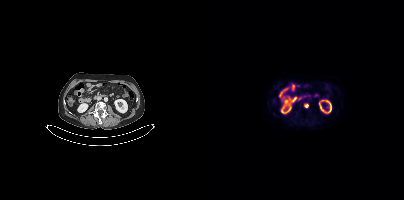
Left: CT. Right: PSMA PET, same axial level, [18F]PSMA-1007 tracer. PET matrix 200×200, 4.1 mm in-plane voxel size. Coordinates are pixels of the whole 404×200 image, on the PET (right) panel. Small PSMA-avid focus (2 to 4 PET voxels across) near (center x, center y): (306, 105).